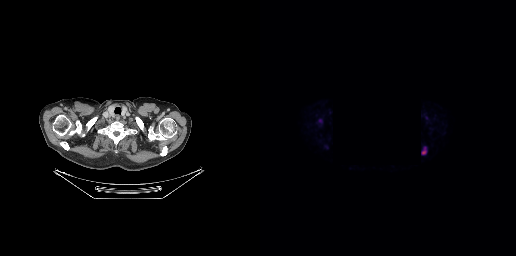
{"image_size":[516,256],"boxes_on":"pet_panel","coord_format":"x0,y0,x1,y1","lesion_bboxes":[[421,146,426,154]],"small_foci_centers":[[320,120]],"modality":"PSMA PET/CT","view":"axial","tracer":"18F-PSMA","deidentification":"rectangle blanked before release"}